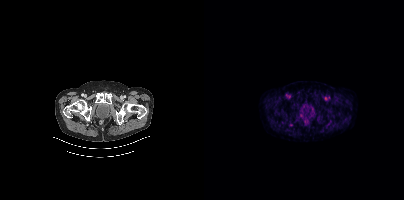
modality: PSMA PET/CT | tracer: 18F | view: axial | PET matrix: 200×200
This slice has no annotated PSMA-avid lesion.